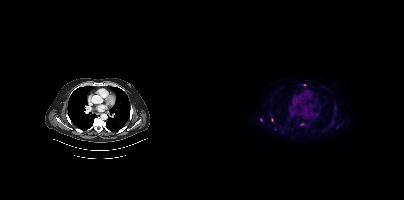
Technique: Two-panel axial: CT | PSMA PET, 18F-PSMA tracer. acquired on Siemens Biograph mCT Flow 20. PET matrix 200×200, 4.1 mm in-plane voxel size.
Findings: Coordinates are pixels of the whole 404×200 image, on the PET (right) panel. (showing 3 of 7 foci) Small PSMA-avid foci (2 to 4 PET voxels across) near (center x, center y): (272, 119) (304, 84) (332, 122).